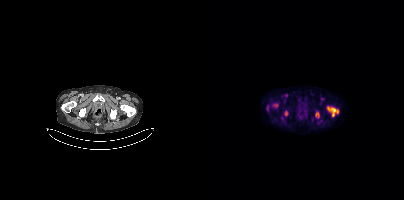
{"modality":"PSMA PET/CT","view":"axial","tracer":"18F","image_size":[404,200],"boxes_on":"pet_panel","coord_format":"x0,y0,x1,y1","lesion_bboxes":[[327,107,338,116],[285,111,287,115]],"small_foci_centers":[[275,105],[317,114]]}